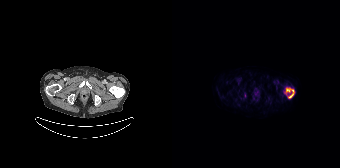
Two-panel axial: CT | PSMA PET, [18F]PSMA-1007 tracer. Coordinates are pixels of the whole 340×168 image, on the PET (right) panel. PSMA-avid tumor lesion bounding box (x1, y1, x2, y2): x1=286 y1=88 x2=294 y2=98.